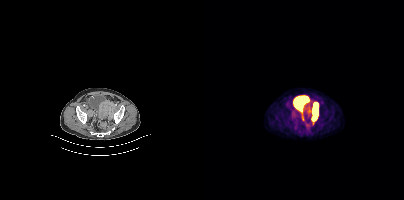
{"image_size":[404,200],"boxes_on":"pet_panel","coord_format":"x0,y0,x1,y1","lesion_bboxes":[[312,102,318,120],[305,110,310,114]],"modality":"PSMA PET/CT","view":"axial","tracer":"18F-PSMA"}